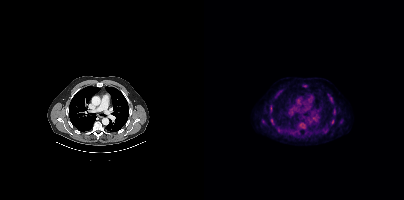
Coordinates are pixels of the whole 404×200 image, on the PET (right) panel. PSMA-avid tumor lesion bounding box (x1, y1, x2, y2): x1=270 y1=105 x2=272 y2=110. Small PSMA-avid foci (2 to 4 PET voxels across) near (center x, center y): (271, 120) / (332, 121).